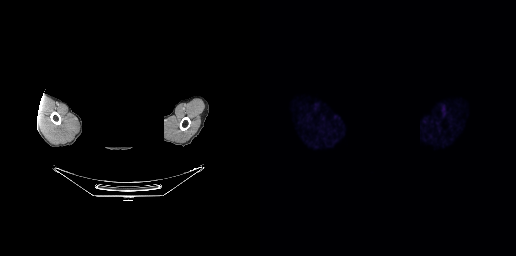
{"image_size":[516,256],"boxes_on":"pet_panel","coord_format":"x0,y0,x1,y1","psma_avid_lesions":false,"modality":"PSMA PET/CT","view":"axial","tracer":"18F","deidentification":"face masked with black rectangle"}